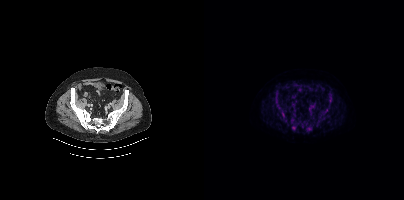
Two-panel axial: CT | PSMA PET, [18F]PSMA-1007 tracer. Acquired on Siemens Biograph mCT Flow 20. Slice position z = -1303 mm. Coordinates are pixels of the whole 404×200 image, on the PET (right) panel. (showing 8 of 9 foci) PSMA-avid tumor lesion bounding boxes (x0, y0)-(x1, y1): (291, 120)-(297, 130); (275, 99)-(280, 109); (327, 96)-(332, 102); (307, 126)-(311, 131); (281, 111)-(284, 118); (323, 108)-(328, 113). Small PSMA-avid foci (2 to 4 PET voxels across) near (center x, center y): (317, 123); (311, 120).